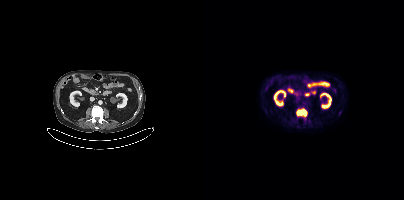
Coordinates are pixels of the whole 404×200 image, on the PET (right) panel. PSMA-avid tumor lesion bounding box (x0,y0,x1,y1): [297,109,306,116].